Left: CT. Right: PSMA PET, same axial level, 18F tracer. Slice position z = -1715 mm.
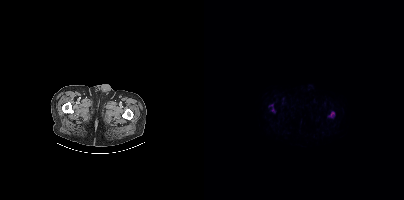
Coordinates are pixels of the whole 404×200 image, on the PET (right) panel. (showing 3 of 4 foci) PSMA-avid tumor lesion bounding box (x0,y0,x1,y1): [329,111,334,117]. Small PSMA-avid foci (2 to 4 PET voxels across) near (center x, center y): (273, 109); (271, 105).